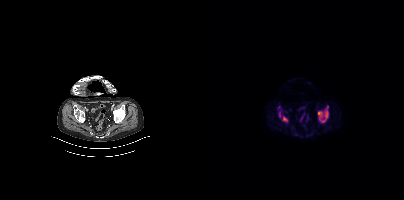
Coordinates are pixels of the whole 404×200 image, on the PET (right) panel. PSMA-avid tumor lesion bounding boxes (x0,y0,x1,y1): [318,106,328,122]; [279,111,288,122]. Small PSMA-avid focus (2 to 4 PET voxels across) near (center x, center y): (279, 107).